Paired axial CT (left) and PSMA PET (right), [18F]PSMA-1007 tracer. Slice position z = 342 mm.
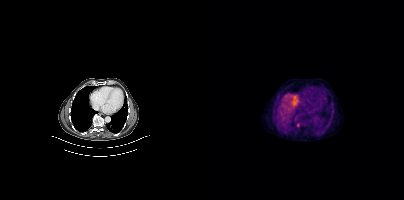
Coordinates are pixels of the whole 404×200 image, on the PET (right) panel. PSMA-avid tumor lesion bounding box (x1, y1, x2, y2): x1=332 y1=110 x2=333 y2=114. Small PSMA-avid focus (2 to 4 PET voxels across) near (center x, center y): (298, 124).